modality: PSMA PET/CT | tracer: [18F]PSMA-1007 | view: axial
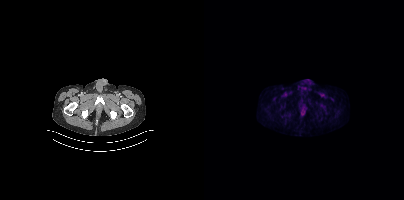
No tumor lesions annotated on this slice.